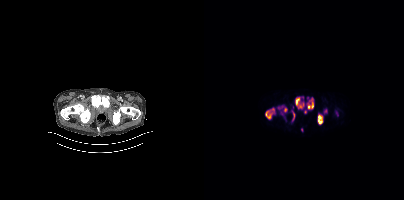
Technique: Left: CT. Right: PSMA PET, same axial level, 18F-PSMA tracer. slice position z = -838 mm.
Findings: Coordinates are pixels of the whole 404×200 image, on the PET (right) panel. (showing 8 of 9 foci) PSMA-avid tumor lesion bounding boxes (x1, y1, x2, y2): x1=265 y1=108 x2=275 y2=119 | x1=295 y1=97 x2=303 y2=108 | x1=318 y1=114 x2=322 y2=124 | x1=308 y1=102 x2=313 y2=108 | x1=284 y1=107 x2=287 y2=112 | x1=293 y1=112 x2=294 y2=119. Small PSMA-avid foci (2 to 4 PET voxels across) near (center x, center y): (279, 107) | (282, 106).